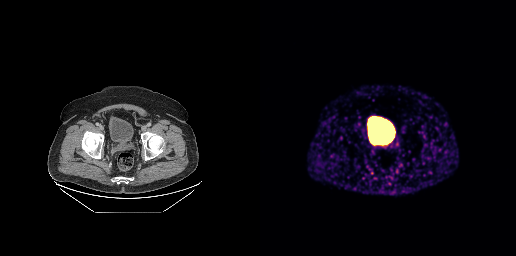
modality: PSMA PET/CT | tracer: [68Ga]Ga-PSMA-11 | view: axial
Coordinates are pixels of the whole 516×256 image, on the PET (right) panel. PSMA-avid tumor lesion bounding box (x1, y1, x2, y2): x1=374 y1=135 x2=392 y2=143.